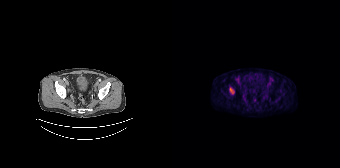
{"modality":"PSMA PET/CT","view":"axial","tracer":"18F","image_size":[340,168],"boxes_on":"pet_panel","coord_format":"x0,y0,x1,y1","partial":true,"lesion_bboxes":[[229,87,234,94]]}